Two-panel axial: CT | PSMA PET, [18F]PSMA-1007 tracer. Acquired on GE Discovery 690. Slice 67 of 263. PET matrix 256×256, 2.7 mm in-plane voxel size.
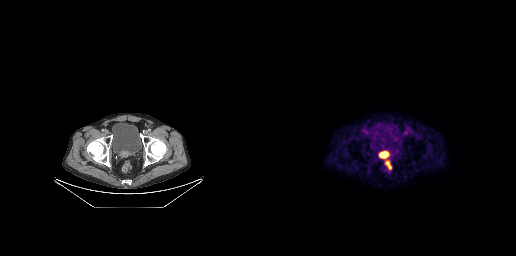
Coordinates are pixels of the whole 516×256 image, on the PET (right) panel. PSMA-avid tumor lesion bounding boxes (x0,y0,x1,y1): [379,151,388,157], [385,160,391,169].